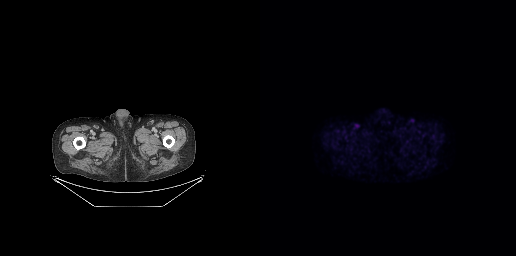
Technique: Two-panel axial: CT | PSMA PET, 18F-PSMA tracer. acquired on GE Discovery 690. PET matrix 256×256, 2.7 mm in-plane voxel size.
Findings: Negative for PSMA-avid disease on this slice.